modality: PSMA PET/CT | tracer: 68Ga-PSMA | view: axial | PET matrix: 200×200
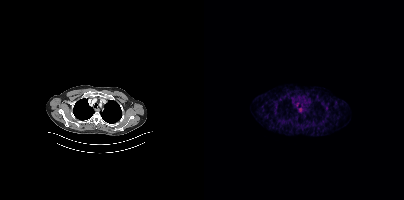
Negative for PSMA-avid disease on this slice.